Technique: Two-panel axial: CT | PSMA PET, 18F tracer. slice 341 of 435. PET matrix 200×200, 4.1 mm in-plane voxel size.
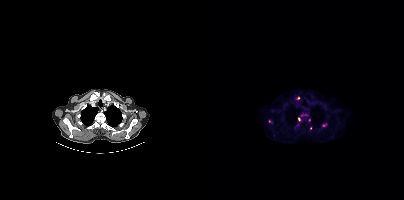
Findings: Coordinates are pixels of the whole 404×200 image, on the PET (right) panel. (showing 5 of 8 foci) Small PSMA-avid foci (2 to 4 PET voxels across) near (center x, center y): (306, 115) / (298, 98) / (299, 119) / (302, 115) / (269, 121).